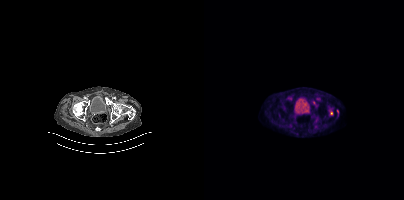
Left: CT. Right: PSMA PET, same axial level, 18F tracer. Acquired on Siemens Biograph mCT Flow 20. Slice position z = -1506 mm. PET matrix 200×200, 4.1 mm in-plane voxel size.
Coordinates are pixels of the whole 404×200 image, on the PET (right) panel. PSMA-avid tumor lesion bounding boxes:
| # | x0 | y0 | x1 | y1 |
|---|---|---|---|---|
| 1 | 313 | 101 | 316 | 105 |
Small PSMA-avid focus (2 to 4 PET voxels across) near (center x, center y): (318, 98).